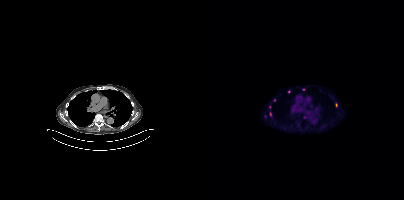
{"modality":"PSMA PET/CT","view":"axial","tracer":"18F-PSMA","image_size":[404,200],"boxes_on":"pet_panel","coord_format":"x0,y0,x1,y1","partial":true,"lesion_bboxes":[],"small_foci_centers":[[336,104],[289,91],[270,114],[303,89]]}